Technique: Left: CT. Right: PSMA PET, same axial level, [68Ga]Ga-PSMA-11 tracer.
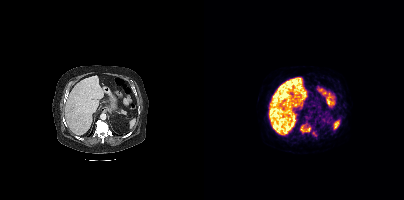
Findings: Coordinates are pixels of the whole 404×200 image, on the PET (right) panel. PSMA-avid tumor lesion bounding box (x0,y0,x1,y1): [300,125,310,132]. Small PSMA-avid focus (2 to 4 PET voxels across) near (center x, center y): (315, 135).